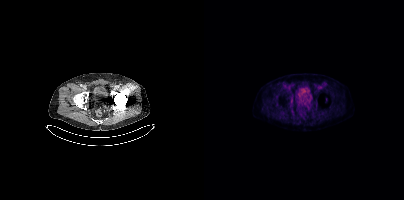
This slice has no annotated PSMA-avid lesion.